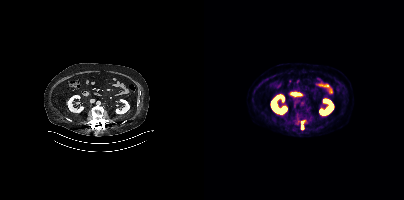
Coordinates are pixels of the whole 404×200 image, on the PET (right) panel. PSMA-avid tumor lesion bounding box (x0,y0,x1,y1): [301,120,304,124]. Small PSMA-avid focus (2 to 4 PET voxels across) near (center x, center y): (302, 127).